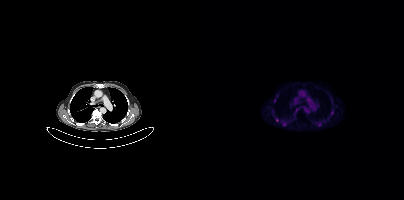
Coordinates are pixels of the whole 404×200 image, on the PET (right) panel. (showing 2 of 3 foci) Small PSMA-avid foci (2 to 4 PET voxels across) near (center x, center y): (277, 119); (319, 124).